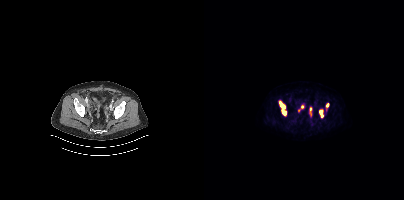
- Paired axial CT (left) and PSMA PET (right), 18F tracer
- acquired on Siemens Biograph mCT Flow 20
- slice 103 of 444
- PET matrix 200×200, 4.1 mm in-plane voxel size
Findings: Coordinates are pixels of the whole 404×200 image, on the PET (right) panel. (showing 5 of 6 foci) PSMA-avid tumor lesion bounding boxes (x0,y0,x1,y1): [279,101,286,115]; [319,109,323,117]; [326,103,329,107]; [310,107,311,115]. Small PSMA-avid focus (2 to 4 PET voxels across) near (center x, center y): (302, 106).